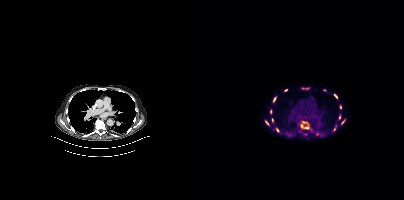
Coordinates are pixels of the whole 404×200 image, on the PET (right) panel. (showing 13 of 16 foci) PSMA-avid tumor lesion bounding boxes (x0,y0,x1,y1): [300,121,309,129], [301,87,309,89], [273,96,276,102], [333,94,337,98], [265,120,268,125], [340,105,341,109], [339,114,340,119], [341,120,344,124]. Small PSMA-avid foci (2 to 4 PET voxels across) near (center x, center y): (277, 129), (272, 119), (270, 111), (334, 129), (324, 89).
modality: PSMA PET/CT | tracer: 18F-PSMA | view: axial | PET matrix: 200×200